Technique: Left: CT. Right: PSMA PET, same axial level, 68Ga tracer. acquired on Siemens Biograph 64-4R TruePoint. slice 39 of 195.
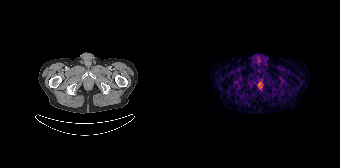
Findings: No PSMA-avid tumor lesions on this slice.